modality: PSMA PET/CT | tracer: 18F | view: axial
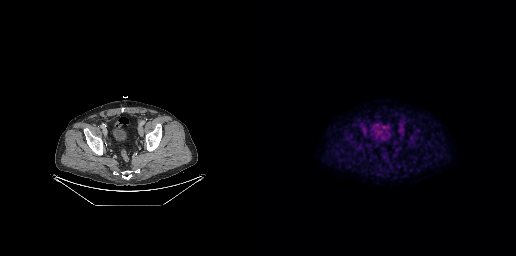
No tumor lesions annotated on this slice.